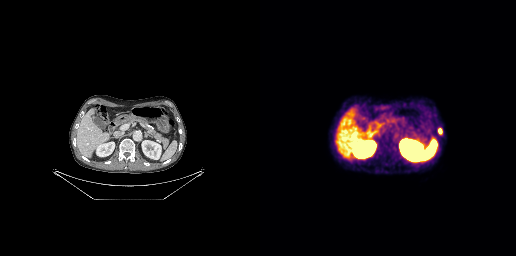
{"modality":"PSMA PET/CT","view":"axial","tracer":"68Ga","image_size":[516,256],"boxes_on":"pet_panel","coord_format":"x0,y0,x1,y1","lesion_bboxes":[[439,129,441,133]]}